Paired axial CT (left) and PSMA PET (right), [18F]PSMA-1007 tracer. Acquired on Siemens Biograph mCT Flow 20. Slice 293 of 409. PET matrix 200×200, 4.1 mm in-plane voxel size.
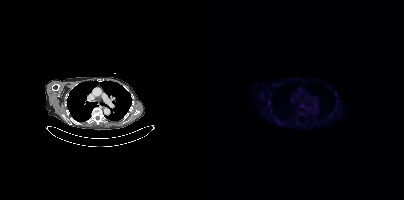
Coordinates are pixels of the whole 404×200 image, on the PET (right) panel. (showing 1 of 2 foci) Small PSMA-avid focus (2 to 4 PET voxels across) near (center x, center y): (335, 94).